- Left: CT. Right: PSMA PET, same axial level, 68Ga tracer
- acquired on Siemens Biograph mCT Flow 20
- slice 253 of 373
- PET matrix 200×200, 4.1 mm in-plane voxel size
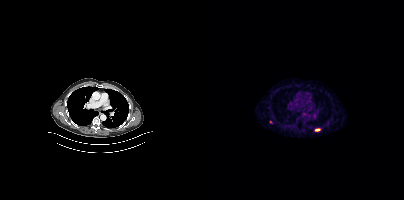
Findings: Coordinates are pixels of the whole 404×200 image, on the PET (right) panel. Small PSMA-avid focus (2 to 4 PET voxels across) near (center x, center y): (318, 129).